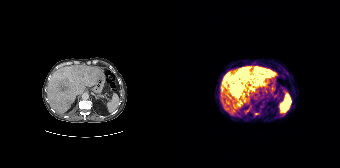
{"modality":"PSMA PET/CT","view":"axial","tracer":"68Ga","image_size":[340,168],"boxes_on":"pet_panel","coord_format":"x0,y0,x1,y1","lesion_bboxes":[[229,73,245,96],[254,67,272,84],[241,67,251,80],[238,100,243,104],[248,86,253,90],[223,76,228,79]],"small_foci_centers":[[232,79],[256,113]]}